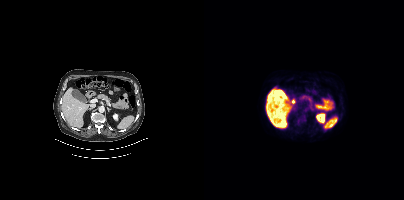
Findings: No tumor lesions annotated on this slice.
- Paired axial CT (left) and PSMA PET (right), 18F-PSMA tracer
- acquired on Siemens Biograph mCT Flow 20